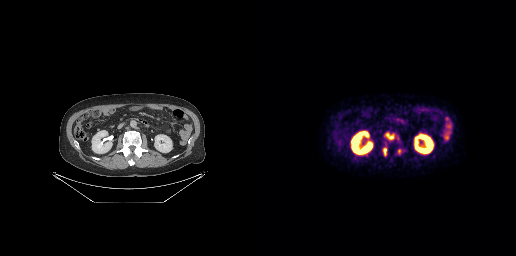
Left: CT. Right: PSMA PET, same axial level, 18F tracer. Slice 148 of 299. PET matrix 256×256, 2.7 mm in-plane voxel size.
Coordinates are pixels of the whole 516×256 image, on the PET (right) panel. PSMA-avid tumor lesion bounding boxes (partial; 1 more focus not listed):
| # | x0 | y0 | x1 | y1 |
|---|---|---|---|---|
| 1 | 384 | 132 | 394 | 140 |
| 2 | 383 | 147 | 387 | 156 |
| 3 | 398 | 149 | 400 | 153 |